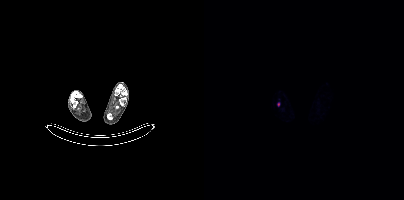
{"image_size":[404,200],"boxes_on":"pet_panel","coord_format":"x0,y0,x1,y1","lesion_bboxes":[],"small_foci_centers":[[278,104]],"modality":"PSMA PET/CT","view":"axial","tracer":"18F-PSMA"}